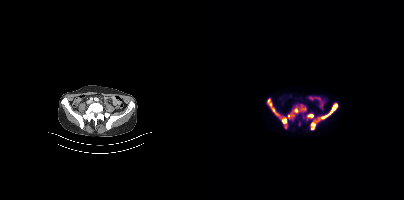
{"image_size":[404,200],"boxes_on":"pet_panel","coord_format":"x0,y0,x1,y1","lesion_bboxes":[[310,102,338,130],[267,98,287,128],[287,104,306,119],[307,113,313,119]],"modality":"PSMA PET/CT","view":"axial","tracer":"18F-PSMA"}